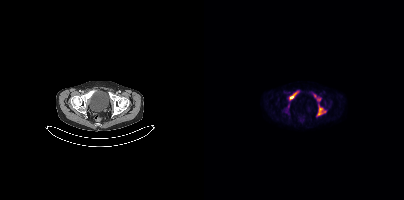
{"image_size":[404,200],"boxes_on":"pet_panel","coord_format":"x0,y0,x1,y1","partial":true,"lesion_bboxes":[[317,104,326,116],[289,91,298,100],[314,94,320,101]],"modality":"PSMA PET/CT","view":"axial","tracer":"[18F]PSMA-1007"}